Two-panel axial: CT | PSMA PET, 18F tracer.
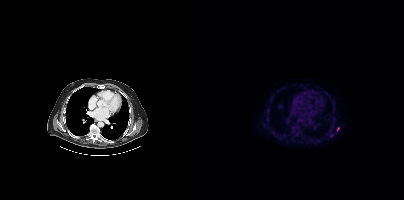
Coordinates are pixels of the whole 404×200 image, on the PET (right) panel. Small PSMA-avid focus (2 to 4 PET voxels across) near (center x, center y): (337, 129).